- Left: CT. Right: PSMA PET, same axial level, 18F tracer
- PET matrix 200×200, 4.1 mm in-plane voxel size
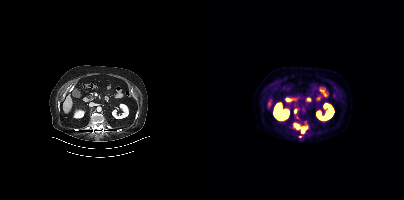
Findings: Coordinates are pixels of the whole 404×200 image, on the PET (right) panel. PSMA-avid tumor lesion bounding boxes (x0,y0,x1,y1): [294,123,301,129]; [302,127,305,132]. Small PSMA-avid foci (2 to 4 PET voxels across) near (center x, center y): (295, 110); (300, 136).